Paired axial CT (left) and PSMA PET (right), [18F]PSMA-1007 tracer. Slice position z = -738 mm.
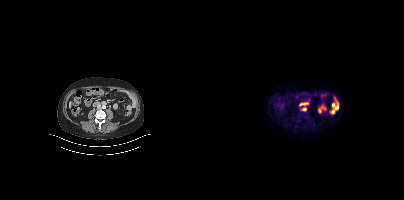
Coordinates are pixels of the whole 404×200 image, on the PET (right) panel. PSMA-avid tumor lesion bounding boxes:
| # | x0 | y0 | x1 | y1 |
|---|---|---|---|---|
| 1 | 301 | 107 | 306 | 111 |